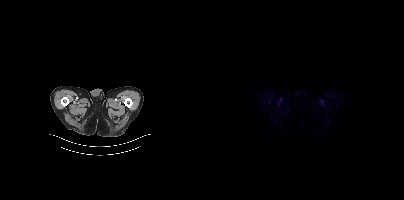
This slice has no annotated PSMA-avid lesion.